Two-panel axial: CT | PSMA PET, 68Ga-PSMA tracer. Acquired on Siemens Biograph mCT Flow 20. PET matrix 200×200, 4.1 mm in-plane voxel size.
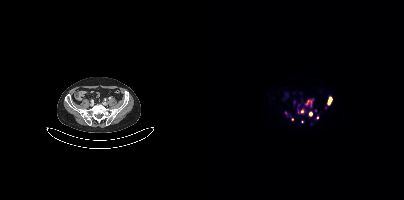
Coordinates are pixels of the whole 404×200 image, on the PET (right) panel. PSMA-avid tumor lesion bounding boxes:
| # | x0 | y0 | x1 | y1 |
|---|---|---|---|---|
| 1 | 305 | 99 | 312 | 106 |
| 2 | 328 | 97 | 331 | 104 |
Small PSMA-avid foci (2 to 4 PET voxels across) near (center x, center y): (310, 113); (302, 111); (315, 110); (292, 119); (325, 107); (286, 113); (298, 104); (317, 117); (302, 121).